Two-panel axial: CT | PSMA PET, 18F-PSMA tracer. PET matrix 200×200, 4.1 mm in-plane voxel size.
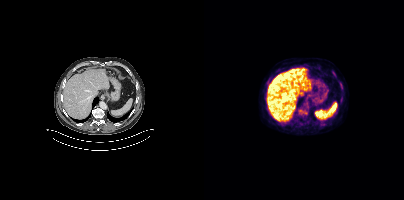
Coordinates are pixels of the whole 404×200 image, on the PET (right) panel. PSMA-avid tumor lesion bounding box (x1, y1, x2, y2): x1=332 y1=71 x2=335 y2=76.